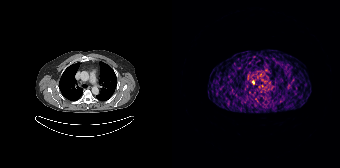
Coordinates are pixels of the whole 340×168 image, on the PET (right) panel. PSMA-avid tumor lesion bounding box (x1, y1, x2, y2): x1=252 y1=80 x2=254 y2=84.